- an anonymization step blacked out a rectangle over the head in this scan
- Paired axial CT (left) and PSMA PET (right), 18F-PSMA tracer
- PET matrix 200×200, 4.1 mm in-plane voxel size
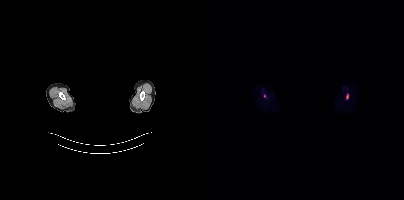
Findings: Coordinates are pixels of the whole 404×200 image, on the PET (right) panel. PSMA-avid tumor lesion bounding box (x0, y0)-(x1, y1): (346, 94)-(348, 98). Small PSMA-avid focus (2 to 4 PET voxels across) near (center x, center y): (264, 95).